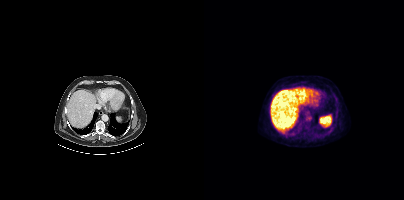
Left: CT. Right: PSMA PET, same axial level, 18F tracer. Acquired on Siemens Biograph mCT Flow 20. No PSMA-avid tumor lesions on this slice.